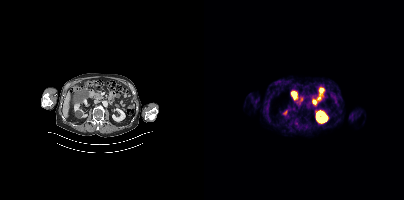
{"modality":"PSMA PET/CT","view":"axial","tracer":"18F","image_size":[404,200],"boxes_on":"pet_panel","coord_format":"x0,y0,x1,y1","psma_avid_lesions":false}